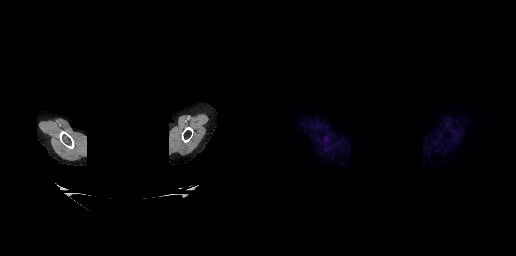
The head region is masked for de-identification.
No PSMA-avid tumor lesions on this slice.